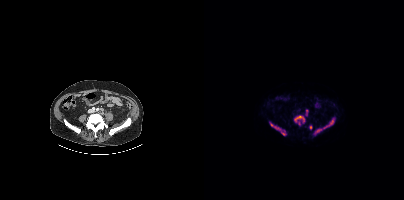
- Two-panel axial: CT | PSMA PET, [18F]PSMA-1007 tracer
- slice position z = -872 mm
- PET matrix 200×200, 4.1 mm in-plane voxel size
Findings: Coordinates are pixels of the whole 404×200 image, on the PET (right) panel. (showing 6 of 7 foci) PSMA-avid tumor lesion bounding boxes (x0, y0)-(x1, y1): (314, 118)-(334, 135) / (294, 115)-(304, 125) / (270, 123)-(280, 130) / (281, 132)-(285, 135). Small PSMA-avid foci (2 to 4 PET voxels across) near (center x, center y): (310, 127) / (306, 109).